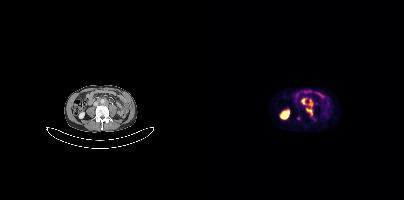
Findings: Coordinates are pixels of the whole 404×200 image, on the PET (right) panel. PSMA-avid tumor lesion bounding boxes (x1, y1, x2, y2): x1=306 y1=102 x2=312 y2=115 | x1=301 y1=98 x2=306 y2=104. Small PSMA-avid foci (2 to 4 PET voxels across) near (center x, center y): (298, 118) | (315, 119).
Technique: Left: CT. Right: PSMA PET, same axial level, 68Ga tracer. acquired on Siemens Biograph mCT Flow 20. PET matrix 200×200, 4.1 mm in-plane voxel size.